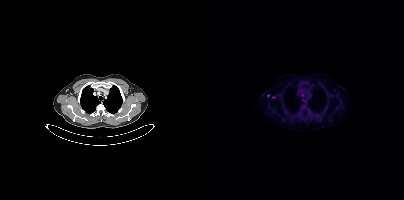
Two-panel axial: CT | PSMA PET, 18F-PSMA tracer. Coordinates are pixels of the whole 404×200 image, on the PET (right) panel. Small PSMA-avid foci (2 to 4 PET voxels across) near (center x, center y): (273, 97) / (268, 95).